- Two-panel axial: CT | PSMA PET, [18F]PSMA-1007 tracer
- acquired on Siemens Biograph mCT Flow 20
- slice position z = -1430 mm
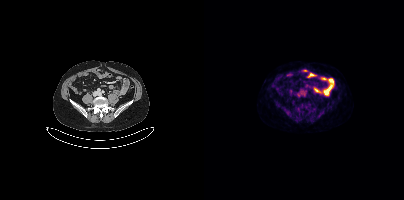
Findings: Negative for PSMA-avid disease on this slice.